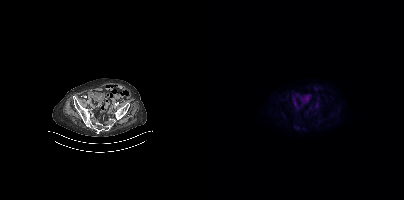
No tumor lesions annotated on this slice.